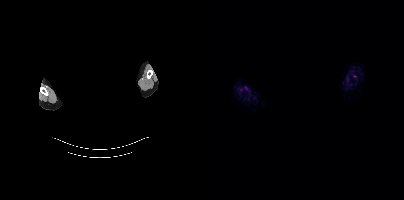
Two-panel axial: CT | PSMA PET, 18F-PSMA tracer. Slice 403 of 407. PET matrix 200×200, 4.1 mm in-plane voxel size. Facial anatomy redacted by setting a rectangular region of the head to black. Negative for PSMA-avid disease on this slice.